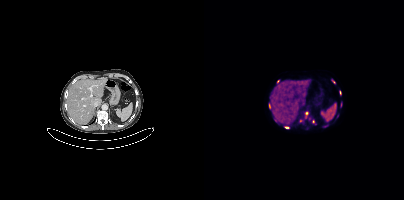
- Two-panel axial: CT | PSMA PET, [18F]PSMA-1007 tracer
- acquired on Siemens Biograph mCT Flow 20
- slice 232 of 407
- PET matrix 200×200, 4.1 mm in-plane voxel size
Findings: Coordinates are pixels of the whole 404×200 image, on the PET (right) panel. (showing 9 of 12 foci) PSMA-avid tumor lesion bounding boxes (x0,y0,x1,y1): [312,120,315,124], [324,125,328,127]. Small PSMA-avid foci (2 to 4 PET voxels across) near (center x, center y): (301, 120), (306, 113), (286, 127), (278, 81), (333, 81), (339, 92), (269, 106).